modality: PSMA PET/CT | tracer: 18F | view: axial
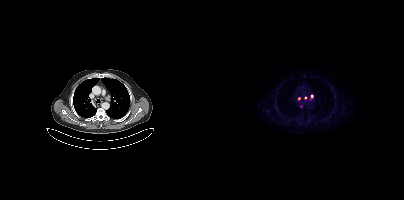
Coordinates are pixels of the whole 404×200 image, on the PET (right) panel. PSMA-avid tumor lesion bounding box (x0, y0)-(x1, y1): (309, 95)-(313, 99). Small PSMA-avid foci (2 to 4 PET voxels across) near (center x, center y): (299, 98); (305, 97).